Paired axial CT (left) and PSMA PET (right), 18F tracer. Slice position z = -157 mm. PET matrix 256×256, 2.7 mm in-plane voxel size.
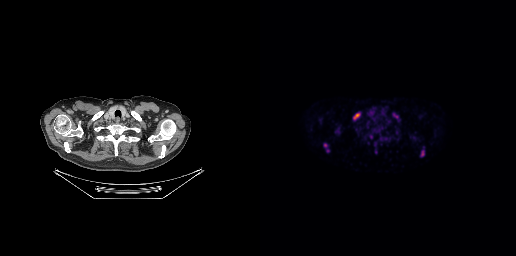
Coordinates are pixels of the whole 516×256 image, on the PET (right) panel. PSMA-avid tumor lesion bounding boxes (partial; 3 more foci not listed):
| # | x0 | y0 | x1 | y1 |
|---|---|---|---|---|
| 1 | 353 | 113 | 360 | 119 |
| 2 | 420 | 150 | 424 | 156 |
| 3 | 393 | 113 | 398 | 118 |
Small PSMA-avid focus (2 to 4 PET voxels across) near (center x, center y): (325, 145).